modality: PSMA PET/CT | tracer: 18F-PSMA | view: axial
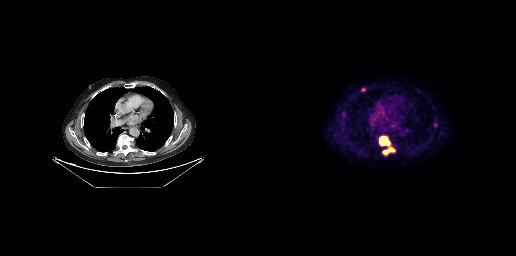
Coordinates are pixels of the whole 516×256 image, on the PET (right) panel. PSMA-avid tumor lesion bounding boxes (x0,y0,x1,y1): [379,136,395,155] [433,122,437,127] [361,88,365,91]. Small PSMA-avid focus (2 to 4 PET voxels across) near (center x, center y): (343, 114).